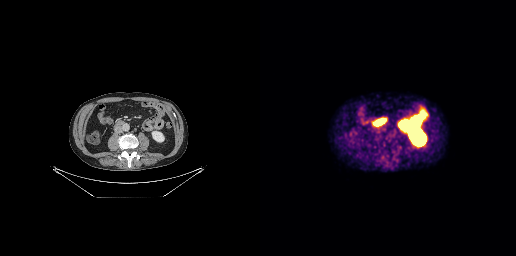
Technique: Left: CT. Right: PSMA PET, same axial level, 68Ga-PSMA tracer. acquired on GE Discovery 690. slice 112 of 263. PET matrix 256×256, 2.7 mm in-plane voxel size.
Findings: Negative for PSMA-avid disease on this slice.